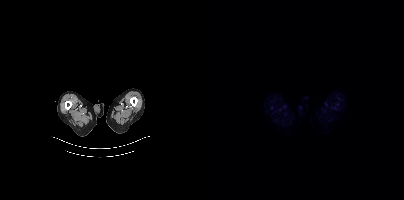
Paired axial CT (left) and PSMA PET (right), 18F-PSMA tracer. Slice position z = -1536 mm. PET matrix 200×200, 4.1 mm in-plane voxel size. Negative for PSMA-avid disease on this slice.